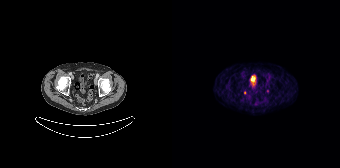
Two-panel axial: CT | PSMA PET, [68Ga]Ga-PSMA-11 tracer. Acquired on Siemens Biograph 64-4R TruePoint. Slice 34 of 165. PET matrix 168×168, 4.1 mm in-plane voxel size. Coordinates are pixels of the whole 340×168 image, on the PET (right) panel. (showing 1 of 2 foci) Small PSMA-avid focus (2 to 4 PET voxels across) near (center x, center y): (244, 92).